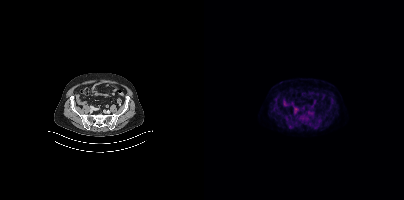
Left: CT. Right: PSMA PET, same axial level, [18F]PSMA-1007 tracer. Slice 117 of 409. Coordinates are pixels of the whole 404×200 image, on the PET (right) panel. PSMA-avid tumor lesion bounding box (x0,y0,x1,y1): [294,107,297,112].